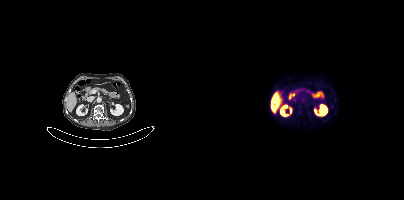
{"modality":"PSMA PET/CT","view":"axial","tracer":"[18F]PSMA-1007","image_size":[404,200],"boxes_on":"pet_panel","coord_format":"x0,y0,x1,y1","psma_avid_lesions":false}